- Two-panel axial: CT | PSMA PET, 18F-PSMA tracer
- slice 36 of 425
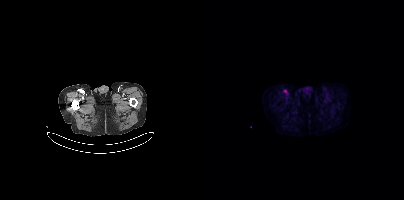
Findings: Coordinates are pixels of the whole 404×200 image, on the PET (right) panel. Small PSMA-avid focus (2 to 4 PET voxels across) near (center x, center y): (285, 91).